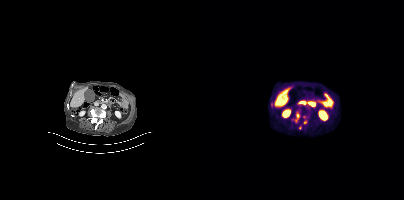
modality: PSMA PET/CT | tracer: 18F | view: axial
Coordinates are pixels of the whole 404×200 image, on the PET (right) panel. PSMA-avid tumor lesion bounding boxes (x1, y1, x2, y2): x1=293 y1=116 x2=300 y2=123; x1=303 y1=116 x2=307 y2=124; x1=299 y1=125 x2=301 y2=129.